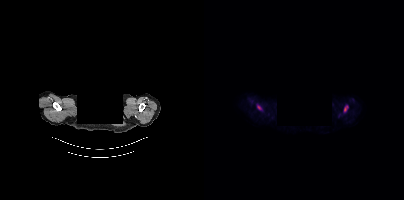
{"modality":"PSMA PET/CT","view":"axial","tracer":"18F-PSMA","image_size":[404,200],"boxes_on":"pet_panel","coord_format":"x0,y0,x1,y1","lesion_bboxes":[[257,105,261,109],[344,105,348,110]],"deidentification":"face masked with black rectangle"}